- the head region is masked for de-identification
- Left: CT. Right: PSMA PET, same axial level, 18F-PSMA tracer
- acquired on Siemens Biograph mCT Flow 20
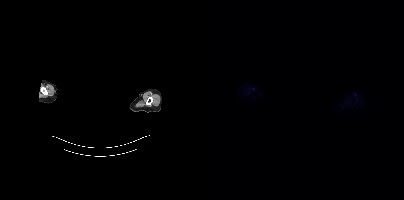
Findings: This slice has no annotated PSMA-avid lesion.